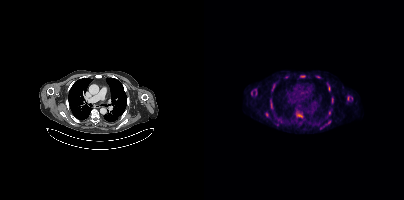
Coordinates are pixels of the whole 404×200 image, on the PET (right) panel. (showing 11 of 14 foci) PSMA-avid tumor lesion bounding boxes (x0,y0,x1,y1): [270,102,272,107] [297,114,302,117] [265,112,268,116] [347,96,349,100] [272,86,274,90] [332,98,333,102]. Small PSMA-avid foci (2 to 4 PET voxels across) near (center x, center y): (329, 122) (286, 77) (302, 76) (318, 76) (329, 113).